modality: PSMA PET/CT | tracer: [18F]PSMA-1007 | view: axial | PET matrix: 200×200
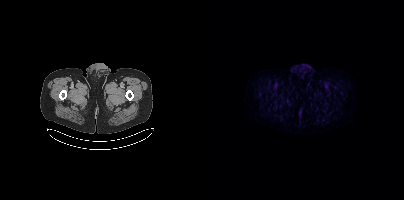
No tumor lesions annotated on this slice.